- Two-panel axial: CT | PSMA PET, 68Ga tracer
- slice 265 of 413
- PET matrix 200×200, 4.1 mm in-plane voxel size
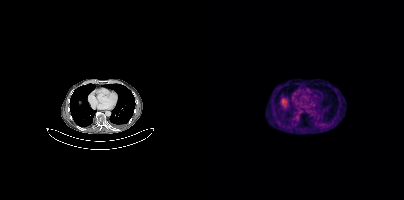
Findings: No tumor lesions annotated on this slice.